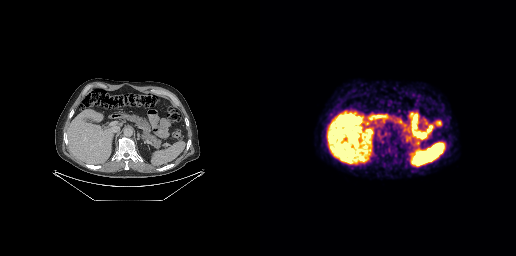
This slice has no annotated PSMA-avid lesion. Left: CT. Right: PSMA PET, same axial level, 18F-PSMA tracer. Acquired on GE Discovery 690.